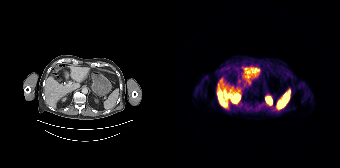
Findings: No tumor lesions annotated on this slice.
Technique: Two-panel axial: CT | PSMA PET, 68Ga tracer. acquired on Siemens Biograph 64-4R TruePoint.